modality: PSMA PET/CT | tracer: [18F]PSMA-1007 | view: axial | PET matrix: 200×200
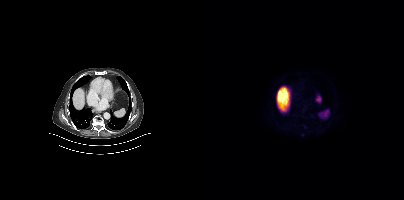
Coordinates are pixels of the whole 404×200 image, on the PET (right) panel. Small PSMA-avid focus (2 to 4 PET voxels across) near (center x, center y): (304, 125).